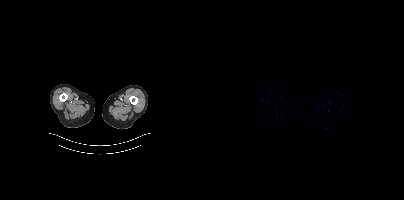
No PSMA-avid tumor lesions on this slice. Left: CT. Right: PSMA PET, same axial level, 18F-PSMA tracer. Slice position z = -1136 mm. PET matrix 200×200, 4.1 mm in-plane voxel size.